Technique: Left: CT. Right: PSMA PET, same axial level, 18F tracer. acquired on Siemens Biograph mCT Flow 20. PET matrix 200×200, 4.1 mm in-plane voxel size.
Note: The face region was removed for patient privacy by blanking a rectangle over the head.
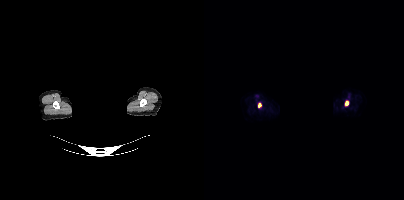
Findings: Coordinates are pixels of the whole 404×200 image, on the PET (right) panel. PSMA-avid tumor lesion bounding boxes (x0,y0,x1,y1): [345,101,348,105], [258,103,261,107].